modality: PSMA PET/CT | tracer: 18F | view: axial | PET matrix: 200×200
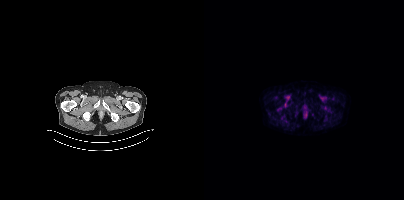
Coordinates are pixels of the whole 404×200 image, on the PET (right) panel. PSMA-avid tumor lesion bounding boxes (x0,y0,x1,y1): [277,107,281,110]; [283,102,285,107]. Small PSMA-avid focus (2 to 4 PET voxels across) near (center x, center y): (275, 97).